- Left: CT. Right: PSMA PET, same axial level, 18F-PSMA tracer
- slice 21 of 263
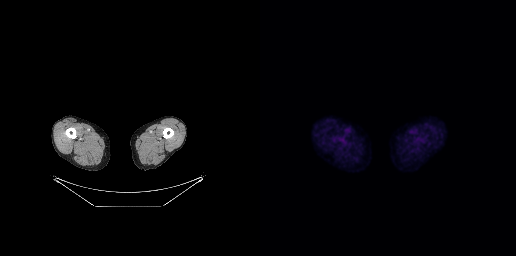
Findings: This slice has no annotated PSMA-avid lesion.